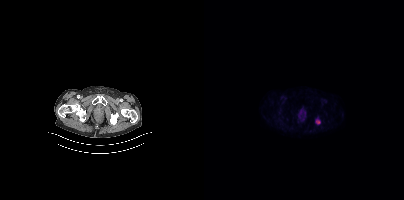
Findings: Coordinates are pixels of the whole 404×200 image, on the PET (right) panel. PSMA-avid tumor lesion bounding box (x0,y0,x1,y1): [316,119,320,124].
Technique: Paired axial CT (left) and PSMA PET (right), 18F-PSMA tracer. acquired on Siemens Biograph mCT Flow 20.